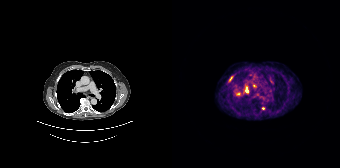
Findings: Coordinates are pixels of the whole 340×168 image, on the PET (right) panel. (showing 3 of 4 foci) PSMA-avid tumor lesion bounding boxes (x1, y1, x2, y2): x1=228 y1=76 x2=233 y2=82 / x1=246 y1=88 x2=248 y2=92. Small PSMA-avid focus (2 to 4 PET voxels across) near (center x, center y): (263, 108).
- Paired axial CT (left) and PSMA PET (right), [68Ga]Ga-PSMA-11 tracer
- PET matrix 168×168, 4.1 mm in-plane voxel size